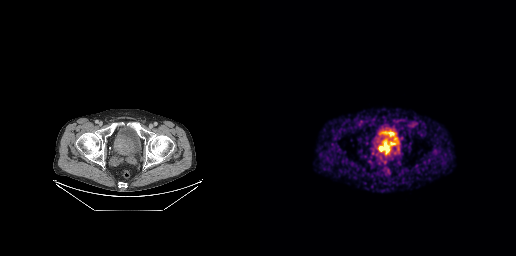
Coordinates are pixels of the whole 516×256 image, on the PET (right) panel. PSMA-avid tumor lesion bounding box (x1, y1, x2, y2): x1=379 y1=144 x2=389 y2=153. Paired axial CT (left) and PSMA PET (right), 68Ga tracer. PET matrix 256×256, 2.7 mm in-plane voxel size.